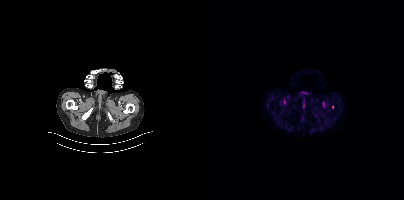
Findings: Coordinates are pixels of the whole 404×200 image, on the PET (right) panel. Small PSMA-avid focus (2 to 4 PET voxels across) near (center x, center y): (332, 106).
- Paired axial CT (left) and PSMA PET (right), [18F]PSMA-1007 tracer
- slice position z = -1001 mm
- PET matrix 200×200, 4.1 mm in-plane voxel size